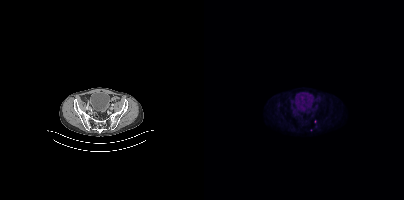
Two-panel axial: CT | PSMA PET, [18F]PSMA-1007 tracer. Acquired on Siemens Biograph mCT Flow 20. Slice 90 of 405. Only PSMA-avid lesion pieces thinner than 2 PET voxels on this slice (not listed).